modality: PSMA PET/CT | tracer: 68Ga-PSMA | view: axial | redaction: head region blanked (face removed)
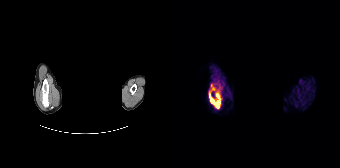
Coordinates are pixels of the whole 340×168 image, on the PET (right) panel. PSMA-avid tumor lesion bounding box (x0,y0,x1,y1): [209,87,221,108]. Small PSMA-avid focus (2 to 4 PET voxels across) near (center x, center y): (211, 84).